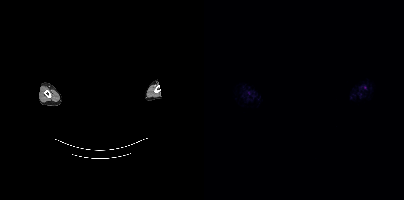
{"modality":"PSMA PET/CT","view":"axial","tracer":"18F","image_size":[404,200],"boxes_on":"pet_panel","coord_format":"x0,y0,x1,y1","psma_avid_lesions":false,"de-identification":"head region blanked (face removed)"}